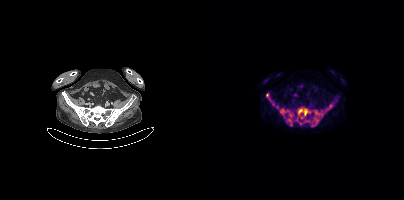
Findings: Coordinates are pixels of the whole 404×200 image, on the PET (right) panel. PSMA-avid tumor lesion bounding boxes (x0, y0)-(x1, y1): (295, 109)-(321, 126) / (284, 115)-(293, 126) / (270, 100)-(274, 105) / (266, 93)-(268, 97). Small PSMA-avid foci (2 to 4 PET voxels across) near (center x, center y): (277, 106) / (330, 105).
- Two-panel axial: CT | PSMA PET, 18F tracer
- slice 120 of 401